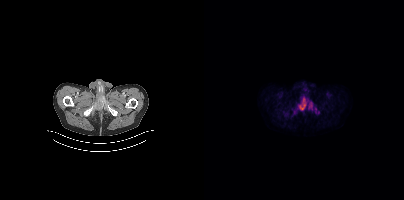
{"modality":"PSMA PET/CT","view":"axial","tracer":"18F","image_size":[404,200],"boxes_on":"pet_panel","coord_format":"x0,y0,x1,y1","partial":true,"lesion_bboxes":[[298,97,306,110],[308,102,312,109]],"small_foci_centers":[[305,89]]}